modality: PSMA PET/CT | tracer: [18F]PSMA-1007 | view: axial
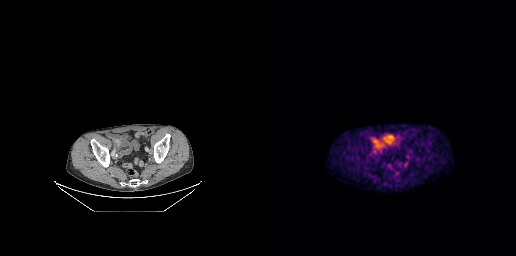
Coordinates are pixels of the whole 516×256 image, on the PET (right) panel. PSMA-avid tumor lesion bounding box (x0, y0)-(x1, y1): (404, 162)-(407, 166).